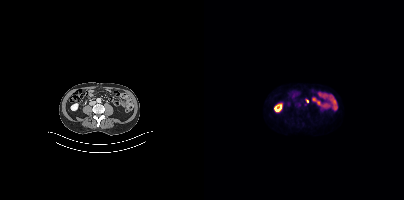
modality: PSMA PET/CT | tracer: 18F-PSMA | view: axial | PET matrix: 200×200
Coordinates are pixels of the whole 404×200 image, on the PET (right) panel. PSMA-avid tumor lesion bounding box (x0,y0,x1,y1): [305,99,308,105].